Paired axial CT (left) and PSMA PET (right), [18F]PSMA-1007 tracer. Acquired on Siemens Biograph mCT Flow 20. A rectangular block over the head has been blanked out for de-identification.
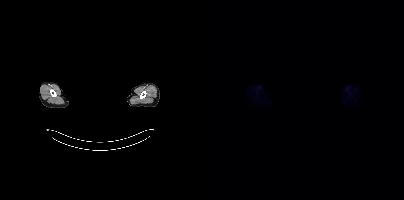
No tumor lesions annotated on this slice.